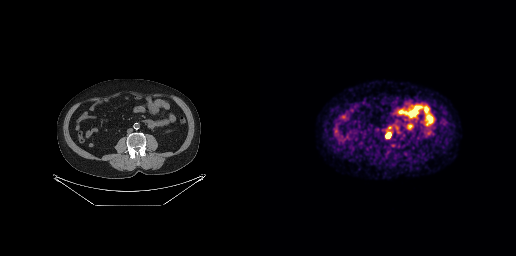
Two-panel axial: CT | PSMA PET, 18F-PSMA tracer. Slice 112 of 263. PET matrix 256×256, 2.7 mm in-plane voxel size.
Coordinates are pixels of the whole 516×256 image, on the PET (right) panel. PSMA-avid tumor lesion bounding boxes:
| # | x0 | y0 | x1 | y1 |
|---|---|---|---|---|
| 1 | 385 | 132 | 391 | 138 |